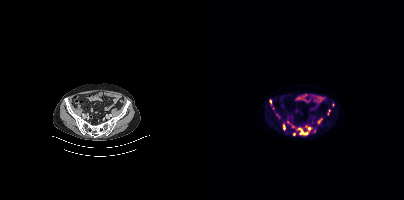
Coordinates are pixels of the whole 404×200 image, on the PET (right) panel. (showing 7 of 12 foci) PSMA-avid tumor lesion bounding boxes (x0, y0)-(x1, y1): (296, 126)-(311, 135) / (317, 118)-(322, 124) / (283, 124)-(285, 129). Small PSMA-avid foci (2 to 4 PET voxels across) near (center x, center y): (294, 134) / (270, 101) / (329, 110) / (276, 114).